- Left: CT. Right: PSMA PET, same axial level, 18F-PSMA tracer
- slice position z = -856 mm
- PET matrix 200×200, 4.1 mm in-plane voxel size
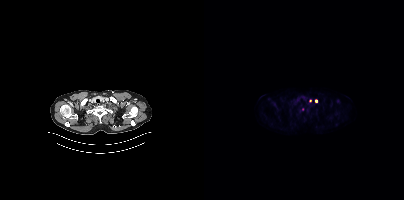
Findings: Only PSMA-avid lesion pieces thinner than 2 PET voxels on this slice (not listed).